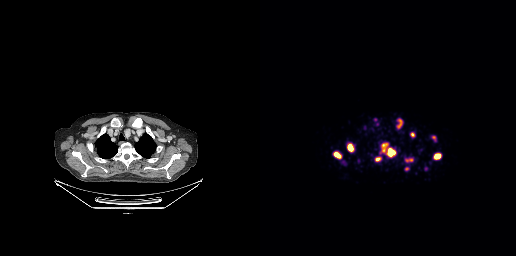
Coordinates are pixels of the whole 516×256 image, on the PET (right) panel. (showing 8 of 9 foci) PSMA-avid tumor lesion bounding boxes (x1, y1, x2, y2): x1=397 y1=118 x2=403 y2=126 / x1=434 y1=154 x2=440 y2=158 / x1=348 y1=144 x2=352 y2=150 / x1=389 y1=149 x2=394 y2=155 / x1=334 y1=153 x2=340 y2=158 / x1=410 y1=132 x2=414 y2=136 / x1=383 y1=146 x2=385 y2=151. Small PSMA-avid focus (2 to 4 PET voxels across) near (center x, center y): (406, 168).